- Paired axial CT (left) and PSMA PET (right), 18F tracer
- acquired on Siemens Biograph mCT Flow 20
- slice position z = -1202 mm
- PET matrix 200×200, 4.1 mm in-plane voxel size
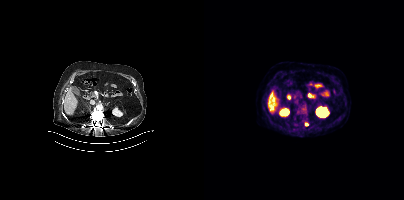
Findings: Coordinates are pixels of the whole 404×200 image, on the PET (right) panel. Small PSMA-avid focus (2 to 4 PET voxels across) near (center x, center y): (306, 124).